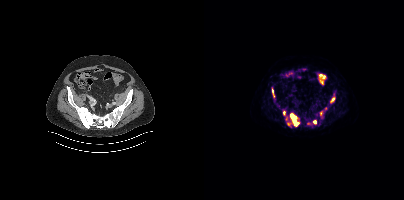
Coordinates are pixels of the whole 404×200 image, on the PET (right) panel. (showing 8 of 9 foci) PSMA-avid tumor lesion bounding boxes (x0,y0,x1,y1): [285,113,299,126]; [330,97,335,102]; [283,111,285,115]; [272,89,275,97]; [313,120,316,124]. Small PSMA-avid foci (2 to 4 PET voxels across) near (center x, center y): (320, 121); (321, 112); (308, 123).